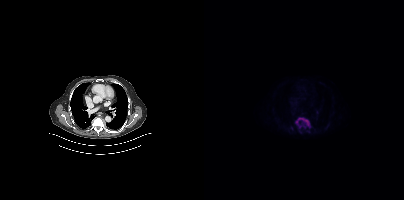
{"image_size":[404,200],"boxes_on":"pet_panel","coord_format":"x0,y0,x1,y1","partial":true,"lesion_bboxes":[[295,119,310,128]],"small_foci_centers":[[308,131]],"modality":"PSMA PET/CT","view":"axial","tracer":"[18F]PSMA-1007"}